Technique: Two-panel axial: CT | PSMA PET, 18F-PSMA tracer. PET matrix 200×200, 4.1 mm in-plane voxel size.
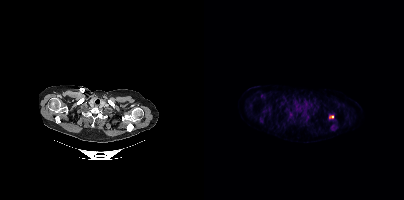
Findings: Coordinates are pixels of the whole 404×200 image, on the PET (right) panel. PSMA-avid tumor lesion bounding box (x0,y0,x1,y1): [329,115,333,118].